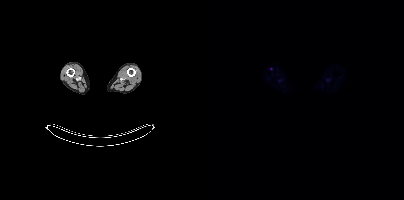
modality: PSMA PET/CT | tracer: 18F-PSMA | view: axial | PET matrix: 200×200
Coordinates are pixels of the whole 404×200 image, on the PET (right) panel. Small PSMA-avid focus (2 to 4 PET voxels across) near (center x, center y): (270, 68).